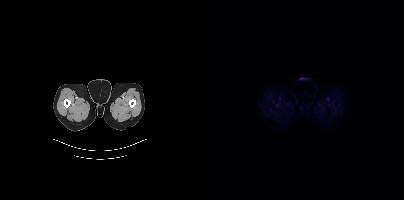
No PSMA-avid tumor lesions on this slice.
modality: PSMA PET/CT | tracer: 18F-PSMA | view: axial